Technique: Left: CT. Right: PSMA PET, same axial level, 18F tracer. acquired on Siemens Biograph mCT Flow 20.
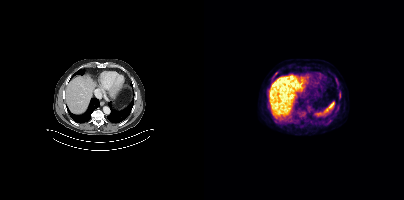
Findings: Coordinates are pixels of the whole 404×200 image, on the PET (right) panel. (showing 1 of 3 foci) PSMA-avid tumor lesion bounding box (x1, y1, x2, y2): x1=339 y1=93 x2=340 y2=98.